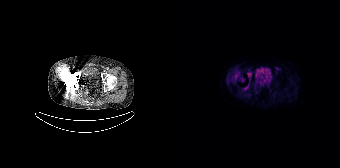
No tumor lesions annotated on this slice.
modality: PSMA PET/CT | tracer: [18F]PSMA-1007 | view: axial